Paired axial CT (left) and PSMA PET (right), [18F]PSMA-1007 tracer. Slice 76 of 165. PET matrix 168×168, 4.1 mm in-plane voxel size.
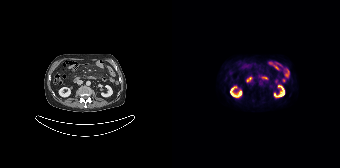
No PSMA-avid tumor lesions on this slice.